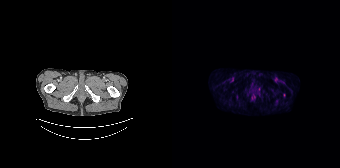
{"modality":"PSMA PET/CT","view":"axial","tracer":"18F","image_size":[340,168],"boxes_on":"pet_panel","coord_format":"x0,y0,x1,y1","lesion_bboxes":[],"small_foci_centers":[[284,95]]}